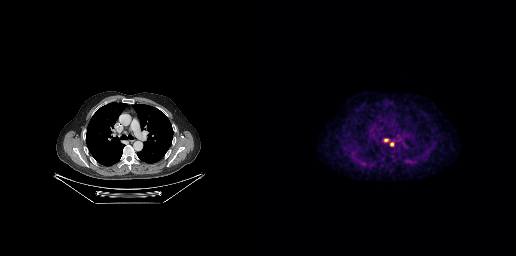
Coordinates are pixels of the whole 516×256 image, on the PET (right) panel. Small PSMA-avid foci (2 to 4 PET voxels across) near (center x, center y): (385, 140) | (392, 144).
modality: PSMA PET/CT | tracer: 18F-PSMA | view: axial | PET matrix: 256×256